Paired axial CT (left) and PSMA PET (right), 68Ga tracer. Acquired on Siemens Biograph mCT Flow 20. Slice position z = -1070 mm.
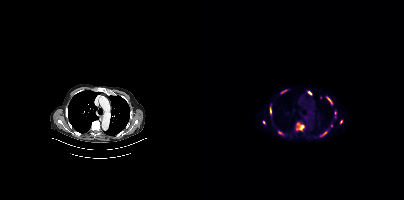
Coordinates are pixels of the whole 404×200 image, on the PET (right) panel. (showing 11 of 12 foci) PSMA-avid tumor lesion bounding boxes (x0,y0,x1,y1): [295,123,304,130] [326,96,330,101] [322,131,327,135] [270,107,271,114]. Small PSMA-avid foci (2 to 4 PET voxels across) near (center x, center y): (341, 121) (310, 93) (284, 91) (263, 122) (331, 125) (280, 132) (335, 113).